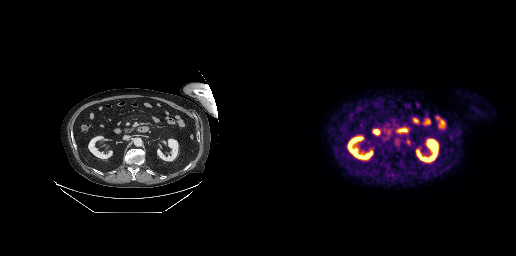
Paired axial CT (left) and PSMA PET (right), 18F tracer. PET matrix 256×256, 2.7 mm in-plane voxel size.
Coordinates are pixels of the whole 516×256 image, on the PET (right) panel. PSMA-avid tumor lesion bounding boxes:
| # | x0 | y0 | x1 | y1 |
|---|---|---|---|---|
| 1 | 407 | 140 | 409 | 144 |